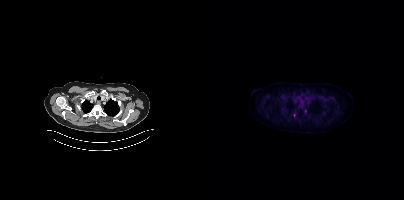
{"modality":"PSMA PET/CT","view":"axial","tracer":"18F","image_size":[404,200],"boxes_on":"pet_panel","coord_format":"x0,y0,x1,y1","partial":true,"lesion_bboxes":[]}